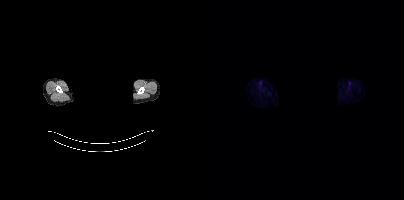
- head region blanked for anonymization (face removed)
- Paired axial CT (left) and PSMA PET (right), 18F tracer
- PET matrix 200×200, 4.1 mm in-plane voxel size
Findings: No tumor lesions annotated on this slice.